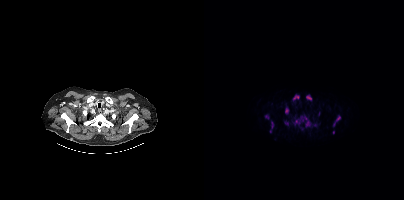
Coordinates are pixels of the whole 404×200 image, on the PET (right) panel. (showing 10 of 12 foci) PSMA-avid tumor lesion bounding boxes (x0,y0,x1,y1): [294,116,310,126]; [333,115,340,126]; [293,94,299,100]; [270,121,273,132]; [306,95,311,100]; [285,108,288,113]; [265,114,269,119]. Small PSMA-avid foci (2 to 4 PET voxels across) near (center x, center y): (286, 123); (333, 132); (314, 124). Two-panel axial: CT | PSMA PET, 18F-PSMA tracer. Acquired on Siemens Biograph mCT Flow 20.